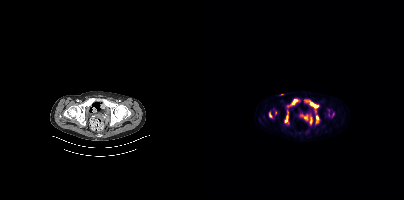
Technique: Left: CT. Right: PSMA PET, same axial level, [18F]PSMA-1007 tracer. slice position z = -852 mm.
Findings: Coordinates are pixels of the whole 404×200 image, on the PET (right) panel. PSMA-avid tumor lesion bounding boxes (x0,y0,x1,y1): [306,100,318,108] [291,99,297,104] [284,115,287,122] [316,115,318,122] [269,113,271,117]. Small PSMA-avid foci (2 to 4 PET voxels across) near (center x, center y): (275, 112) (310, 122).